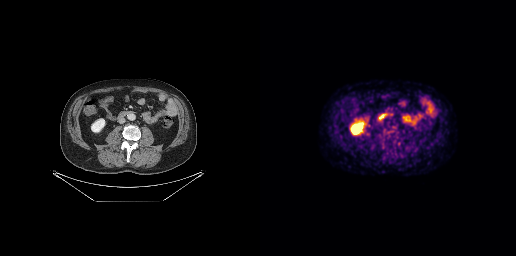
Technique: Paired axial CT (left) and PSMA PET (right), 18F-PSMA tracer. acquired on GE Discovery 690. slice position z = -710 mm. PET matrix 256×256, 2.7 mm in-plane voxel size.
Findings: No PSMA-avid tumor lesions on this slice.